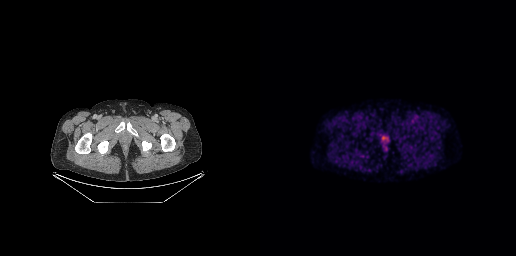
modality: PSMA PET/CT | tracer: 18F-PSMA | view: axial | PET matrix: 256×256
No tumor lesions annotated on this slice.